de-identification: region blacked out before release | modality: PSMA PET/CT | tracer: [18F]PSMA-1007 | view: axial
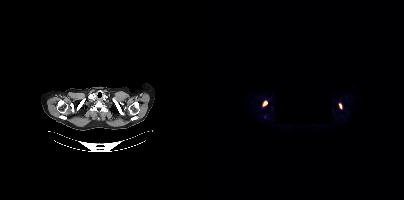
Coordinates are pixels of the whole 404×200 image, on the PET (right) panel. PSMA-avid tumor lesion bounding boxes (x1, y1, x2, y2): x1=262 y1=100 x2=267 y2=106 | x1=339 y1=103 x2=342 y2=108.